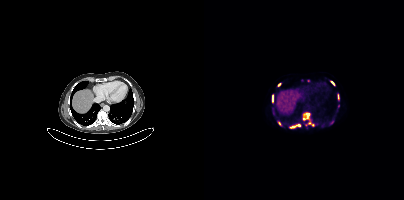
Coordinates are pixels of the whole 404×200 image, on the PET (right) panel. (showing 8 of 11 foci) PSMA-avid tumor lesion bounding boxes (x0,y0,x1,y1): [303,112,313,125]; [272,95,273,102]; [331,81,334,85]; [337,93,339,99]. Small PSMA-avid foci (2 to 4 PET voxels across) near (center x, center y): (291, 127); (279, 84); (279, 123); (308, 80).
modality: PSMA PET/CT | tracer: 18F-PSMA | view: axial | PET matrix: 200×200